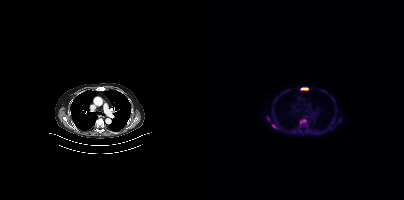
{"image_size":[404,200],"boxes_on":"pet_panel","coord_format":"x0,y0,x1,y1","lesion_bboxes":[[300,119,306,124],[301,87,308,90],[272,124,275,128]],"small_foci_centers":[[273,116],[267,118]],"modality":"PSMA PET/CT","view":"axial","tracer":"18F"}